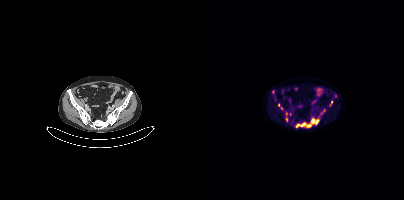
{"image_size":[404,200],"boxes_on":"pet_panel","coord_format":"x0,y0,x1,y1","partial":true,"lesion_bboxes":[[296,118,319,127],[330,100,332,106]],"small_foci_centers":[[286,119],[278,105],[335,95],[281,108],[286,113],[272,91]],"modality":"PSMA PET/CT","view":"axial","tracer":"18F-PSMA"}